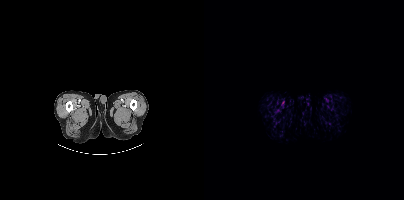
Two-panel axial: CT | PSMA PET, 18F tracer. Slice 4 of 435. PET matrix 200×200, 4.1 mm in-plane voxel size. Negative for PSMA-avid disease on this slice.